Left: CT. Right: PSMA PET, same axial level, [18F]PSMA-1007 tracer. PET matrix 168×168, 4.1 mm in-plane voxel size.
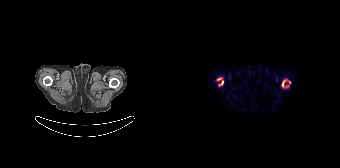
Coordinates are pixels of the whole 340×168 image, on the PET (right) panel. PSMA-avid tumor lesion bounding boxes:
| # | x0 | y0 | x1 | y1 |
|---|---|---|---|---|
| 1 | 281 | 79 | 290 | 87 |
| 2 | 217 | 78 | 223 | 85 |